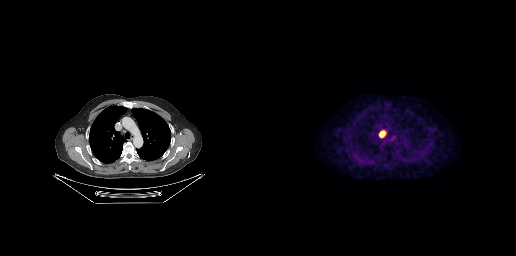
{"modality":"PSMA PET/CT","view":"axial","tracer":"[18F]PSMA-1007","image_size":[516,256],"boxes_on":"pet_panel","coord_format":"x0,y0,x1,y1","lesion_bboxes":[[379,131,385,137]]}